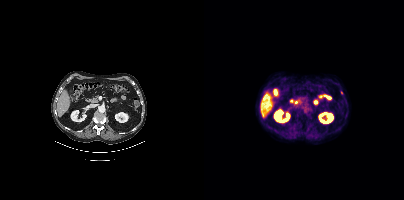
{"modality":"PSMA PET/CT","view":"axial","tracer":"18F","image_size":[404,200],"boxes_on":"pet_panel","coord_format":"x0,y0,x1,y1","lesion_bboxes":[],"small_foci_centers":[[341,92]]}